Technique: Two-panel axial: CT | PSMA PET, [18F]PSMA-1007 tracer. acquired on Siemens Biograph mCT Flow 20. slice position z = -74 mm.
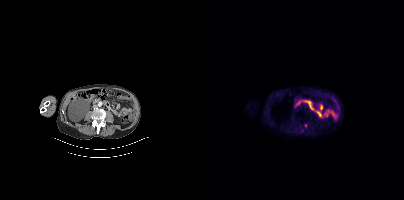
Findings: Coordinates are pixels of the whole 404×200 image, on the PET (right) panel. Small PSMA-avid focus (2 to 4 PET voxels across) near (center x, center y): (305, 125).